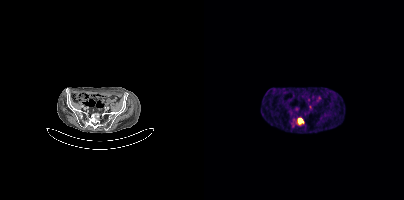
Coordinates are pixels of the whole 404×200 image, on the PET (right) panel. (showing 1 of 2 foci) PSMA-avid tumor lesion bounding box (x0,y0,x1,y1): [298,118,303,124]. Two-panel axial: CT | PSMA PET, [68Ga]Ga-PSMA-11 tracer. Acquired on Siemens Biograph mCT Flow 20. Slice 108 of 413.